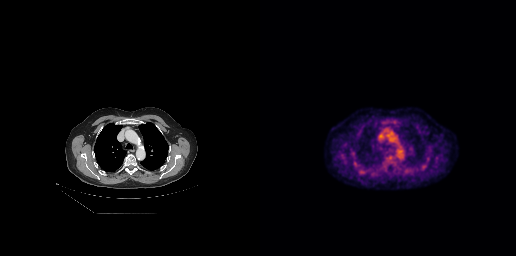
Left: CT. Right: PSMA PET, same axial level, [18F]PSMA-1007 tracer. Acquired on GE Discovery 690. No PSMA-avid tumor lesions on this slice.